Technique: Left: CT. Right: PSMA PET, same axial level, [18F]PSMA-1007 tracer. slice 351 of 429.
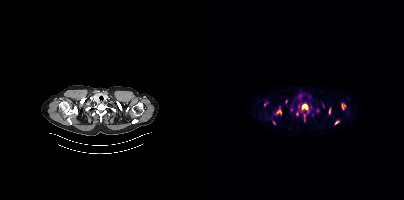
Findings: Coordinates are pixels of the whole 404×200 image, on the PET (right) panel. (showing 9 of 13 foci) PSMA-avid tumor lesion bounding boxes (x1, y1, x2, y2): x1=302 y1=104 x2=307 y2=109 | x1=276 y1=109 x2=281 y2=114 | x1=304 y1=114 x2=305 y2=121 | x1=329 y1=109 x2=330 y2=113 | x1=342 y1=104 x2=343 y2=108. Small PSMA-avid foci (2 to 4 PET voxels across) near (center x, center y): (336, 122) | (286, 101) | (274, 122) | (296, 114).